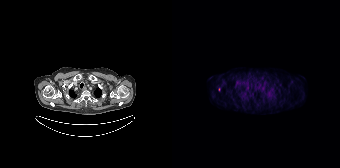
Findings: Only PSMA-avid lesion pieces thinner than 2 PET voxels on this slice (not listed).
Technique: Two-panel axial: CT | PSMA PET, 18F tracer. slice 135 of 165. PET matrix 168×168, 4.1 mm in-plane voxel size.